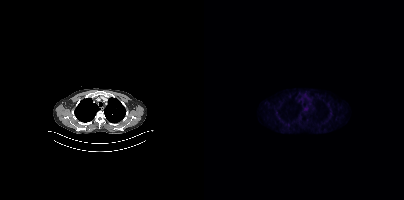
Technique: Paired axial CT (left) and PSMA PET (right), 18F-PSMA tracer. slice 292 of 377.
Findings: Coordinates are pixels of the whole 404×200 image, on the PET (right) panel. (showing 1 of 2 foci) Small PSMA-avid focus (2 to 4 PET voxels across) near (center x, center y): (288, 125).